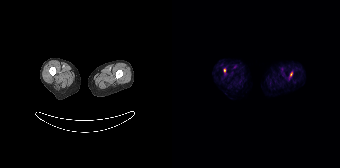
Coordinates are pixels of the whole 340×168 image, on the PET (right) panel. Small PSMA-avid foci (2 to 4 PET voxels across) near (center x, center y): (224, 70); (290, 74).